Two-panel axial: CT | PSMA PET, 18F-PSMA tracer. Acquired on Siemens Biograph mCT Flow 20. Slice position z = -666 mm.
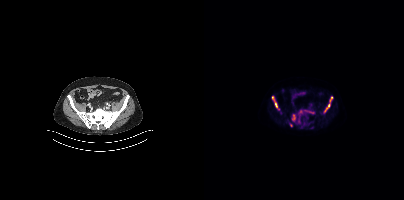
Coordinates are pixels of the whole 404×200 image, on the PET (right) panel. PSMA-avid tumor lesion bounding boxes (partial; 2 more foci not listed):
| # | x0 | y0 | x1 | y1 |
|---|---|---|---|---|
| 1 | 324 | 96 | 332 | 112 |
| 2 | 272 | 96 | 277 | 108 |
| 3 | 304 | 110 | 314 | 113 |
| 4 | 298 | 110 | 302 | 116 |
| 5 | 292 | 114 | 295 | 120 |
Small PSMA-avid focus (2 to 4 PET voxels across) near (center x, center y): (298, 119).